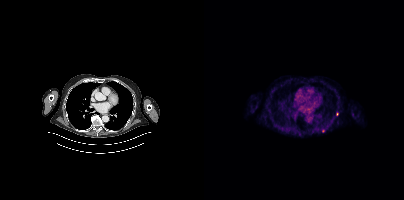
modality: PSMA PET/CT | tracer: 18F-PSMA | view: axial
Only PSMA-avid lesion pieces thinner than 2 PET voxels on this slice (not listed).